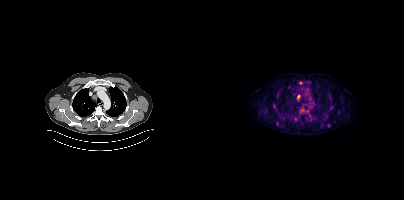
Coordinates are pixels of the whole 404×200 image, on the PET (right) panel. PSMA-avid tumor lesion bounding box (x0, y0)-(x1, y1): (301, 109)-(309, 112). Small PSMA-avid foci (2 to 4 PET voxels across) near (center x, center y): (298, 96) | (301, 83) | (295, 119) | (277, 123) | (327, 125).